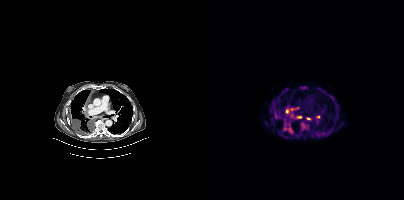
{"modality":"PSMA PET/CT","view":"axial","tracer":"[18F]PSMA-1007","image_size":[404,200],"boxes_on":"pet_panel","coord_format":"x0,y0,x1,y1","lesion_bboxes":[[283,124,293,134],[300,86,306,89],[290,107,298,110]],"small_foci_centers":[[274,112],[292,116],[299,116],[308,118],[286,111],[318,116]]}